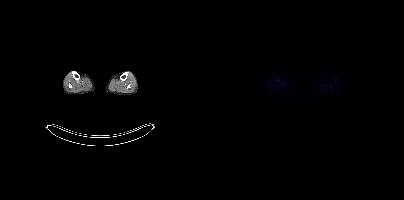
No PSMA-avid tumor lesions on this slice. Left: CT. Right: PSMA PET, same axial level, 18F tracer. Slice 211 of 963. PET matrix 200×200, 4.1 mm in-plane voxel size.